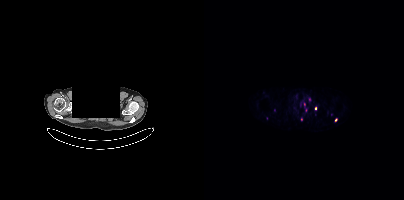
Technique: Two-panel axial: CT | PSMA PET, [68Ga]Ga-PSMA-11 tracer. PET matrix 200×200, 4.1 mm in-plane voxel size.
Note: An anonymization step blacked out a rectangle over the head in this scan.
Findings: Coordinates are pixels of the whole 404×200 image, on the PET (right) panel. (showing 4 of 7 foci) Small PSMA-avid foci (2 to 4 PET voxels across) near (center x, center y): (309, 99) | (315, 108) | (301, 119) | (335, 119).